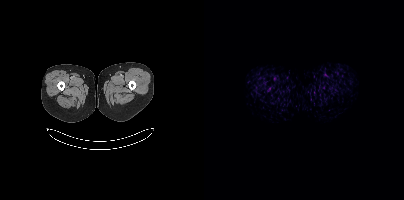
{"modality":"PSMA PET/CT","view":"axial","tracer":"18F-PSMA","image_size":[404,200],"boxes_on":"pet_panel","coord_format":"x0,y0,x1,y1","psma_avid_lesions":false}